- a rectangle over the head was blacked out to remove identifiable facial features
- Paired axial CT (left) and PSMA PET (right), 18F tracer
- slice position z = -762 mm
- PET matrix 200×200, 4.1 mm in-plane voxel size
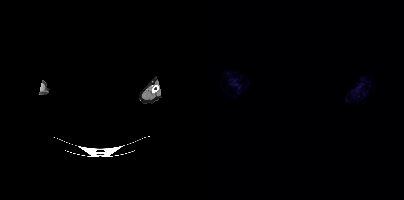
Findings: No PSMA-avid tumor lesions on this slice.